Technique: Paired axial CT (left) and PSMA PET (right), [18F]PSMA-1007 tracer. acquired on Siemens Biograph mCT Flow 20.
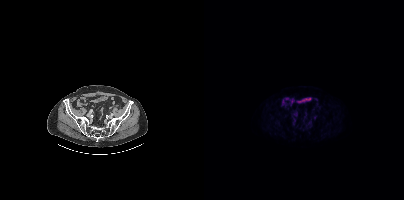
Findings: No PSMA-avid tumor lesions on this slice.